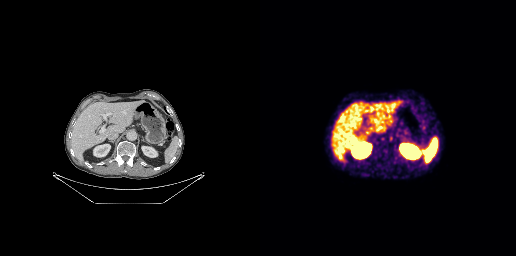
Coordinates are pixels of the whole 516×256 image, on the PET (right) panel. PSMA-avid tumor lesion bounding boxes:
| # | x0 | y0 | x1 | y1 |
|---|---|---|---|---|
| 1 | 389 | 135 | 392 | 141 |
Small PSMA-avid focus (2 to 4 PET voxels across) near (center x, center y): (382, 138).
Paired axial CT (left) and PSMA PET (right), 68Ga tracer. Acquired on GE Discovery 690. Slice 137 of 263. PET matrix 256×256, 2.7 mm in-plane voxel size.